modality: PSMA PET/CT | tracer: 18F | view: axial | PET matrix: 200×200
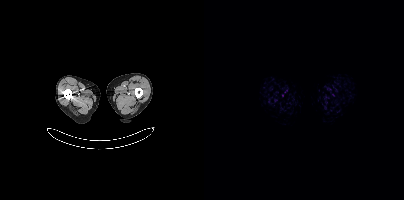
This slice has no annotated PSMA-avid lesion.